Left: CT. Right: PSMA PET, same axial level, [18F]PSMA-1007 tracer.
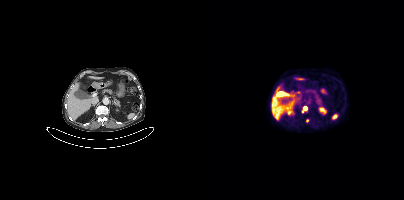
Coordinates are pixels of the whole 404×200 image, on the PET (right) panel. PSMA-avid tumor lesion bounding box (x1, y1, x2, y2): x1=302 y1=106 x2=307 y2=112. Small PSMA-avid focus (2 to 4 PET voxels across) near (center x, center y): (307, 120).